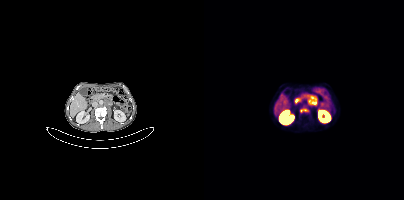
Coordinates are pixels of the whole 404×200 image, on the PET (right) panel. PSMA-avid tumor lesion bounding boxes (x0,y0,x1,y1): [305,95,317,105] [301,107,309,113].
modality: PSMA PET/CT | tracer: [68Ga]Ga-PSMA-11 | view: axial